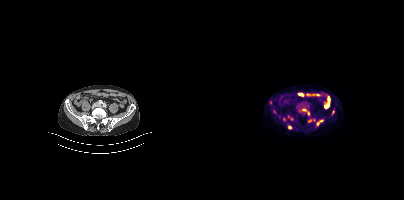
Findings: Coordinates are pixels of the whole 404×200 image, on the PET (right) panel. (showing 5 of 9 foci) PSMA-avid tumor lesion bounding boxes (x0,y0,x1,y1): [317,120,322,125] [302,109,306,110]. Small PSMA-avid foci (2 to 4 PET voxels across) near (center x, center y): (333, 112) (290, 127) (308, 113).
- Two-panel axial: CT | PSMA PET, [18F]PSMA-1007 tracer
- acquired on Siemens Biograph mCT Flow 20
- slice position z = -743 mm
- PET matrix 200×200, 4.1 mm in-plane voxel size